Left: CT. Right: PSMA PET, same axial level, [18F]PSMA-1007 tracer. Acquired on Siemens Biograph mCT Flow 20. Slice position z = -672 mm. PET matrix 200×200, 4.1 mm in-plane voxel size.
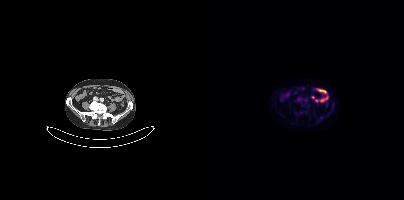
No tumor lesions annotated on this slice.